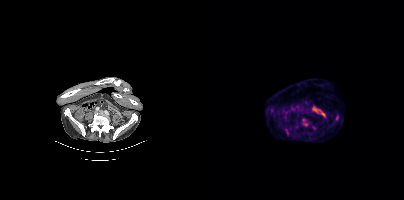
Left: CT. Right: PSMA PET, same axial level, 18F tracer. Acquired on Siemens Biograph mCT Flow 20. Slice 123 of 403. Coordinates are pixels of the whole 404×200 image, on the PET (right) panel. PSMA-avid tumor lesion bounding boxes (x0,y0,x1,y1): [302,119,308,126]; [285,128,288,132].